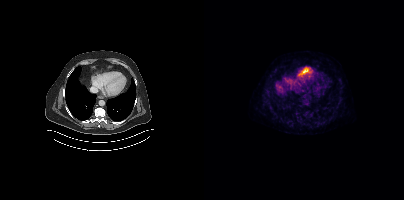
Coordinates are pixels of the whole 404×200 image, on the PET (right) panel. Small PSMA-avid focus (2 to 4 PET voxels across) near (center x, center y): (340, 97). Left: CT. Right: PSMA PET, same axial level, 18F-PSMA tracer. Slice position z = -341 mm. PET matrix 200×200, 4.1 mm in-plane voxel size.